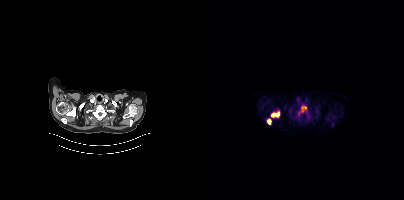
Coordinates are pixels of the whole 404×200 image, on the PET (right) panel. PSMA-avid tumor lesion bounding boxes (x0,y0,x1,y1): [301,106,308,116], [271,111,279,117], [267,119,271,124]. Small PSMA-avid focus (2 to 4 PET voxels across) near (center x, center y): (290, 111).